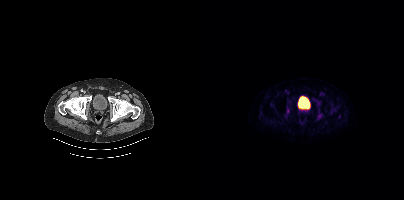
Paired axial CT (left) and PSMA PET (right), 18F tracer.
Coordinates are pixels of the whole 404×200 image, on the PET (right) panel. PSMA-avid tumor lesion bounding boxes (partial; 1 more focus not listed):
| # | x0 | y0 | x1 | y1 |
|---|---|---|---|---|
| 1 | 285 | 100 | 292 | 116 |
| 2 | 317 | 114 | 322 | 119 |
| 3 | 315 | 100 | 320 | 105 |
| 4 | 270 | 103 | 274 | 107 |
Small PSMA-avid focus (2 to 4 PET voxels across) near (center x, center y): (329, 103).